Two-panel axial: CT | PSMA PET, [18F]PSMA-1007 tracer. Slice position z = -766 mm.
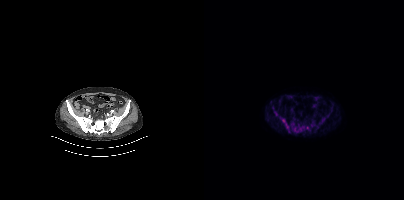
Coordinates are pixels of the whole 404×200 image, on the PET (right) panel. PSMA-avid tumor lesion bounding boxes (partial; 1 more focus not listed):
| # | x0 | y0 | x1 | y1 |
|---|---|---|---|---|
| 1 | 292 | 122 | 310 | 132 |
| 2 | 280 | 117 | 289 | 132 |
| 3 | 319 | 118 | 325 | 123 |
| 4 | 311 | 121 | 315 | 126 |
| 5 | 274 | 111 | 277 | 115 |
Small PSMA-avid foci (2 to 4 PET voxels across) near (center x, center y): (327, 115); (317, 126).